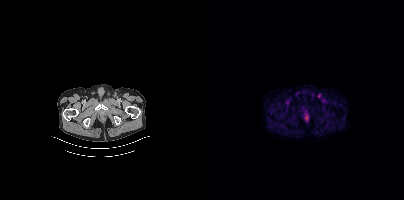
Coordinates are pixels of the whole 404×200 image, on the PET (right) panel. Small PSMA-avid focus (2 to 4 PET voxels across) near (center x, center y): (319, 95).